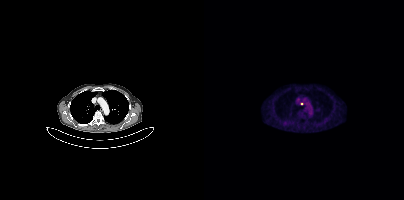
{"modality":"PSMA PET/CT","view":"axial","tracer":"18F","image_size":[404,200],"boxes_on":"pet_panel","coord_format":"x0,y0,x1,y1","lesion_bboxes":[],"small_foci_centers":[[301,103]]}